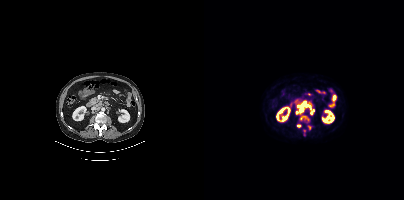
Findings: Coordinates are pixels of the whole 404×200 image, on the PET (right) panel. (showing 3 of 4 foci) PSMA-avid tumor lesion bounding boxes (x1, y1, x2, y2): x1=296 y1=102 x2=307 y2=113 | x1=309 y1=106 x2=314 y2=114. Small PSMA-avid focus (2 to 4 PET voxels across) near (center x, center y): (298, 125).
Technique: Two-panel axial: CT | PSMA PET, [18F]PSMA-1007 tracer. slice position z = -1327 mm. PET matrix 200×200, 4.1 mm in-plane voxel size.